- Left: CT. Right: PSMA PET, same axial level, 18F-PSMA tracer
- slice 223 of 448
- PET matrix 200×200, 4.1 mm in-plane voxel size
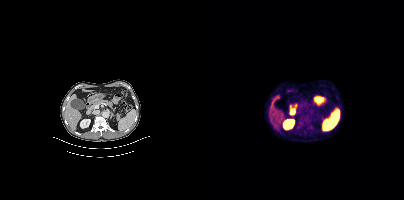
Findings: Coordinates are pixels of the whole 404×200 image, on the PET (right) panel. PSMA-avid tumor lesion bounding box (x1, y1, x2, y2): x1=299 y1=119 x2=312 y2=129.